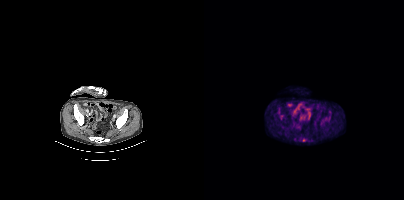
modality: PSMA PET/CT | tracer: [18F]PSMA-1007 | view: axial | PET matrix: 200×200
Coordinates are pixels of the whole 404×200 image, on the PET (right) panel. PSMA-avid tumor lesion bounding box (x0,y0,x1,y1): [299,138,306,141]. Small PSMA-avid focus (2 to 4 PET voxels across) near (center x, center y): (294, 139).